- Two-panel axial: CT | PSMA PET, [68Ga]Ga-PSMA-11 tracer
- slice position z = -826 mm
- the face region was removed for patient privacy by blanking a rectangle over the head
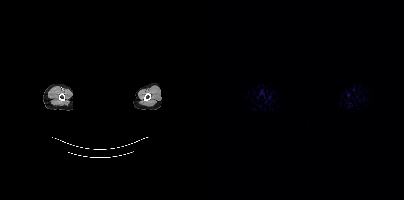
Findings: No PSMA-avid tumor lesions on this slice.